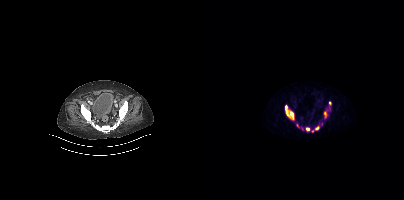
- Left: CT. Right: PSMA PET, same axial level, [68Ga]Ga-PSMA-11 tracer
- slice position z = 436 mm
Findings: Negative for PSMA-avid disease on this slice.